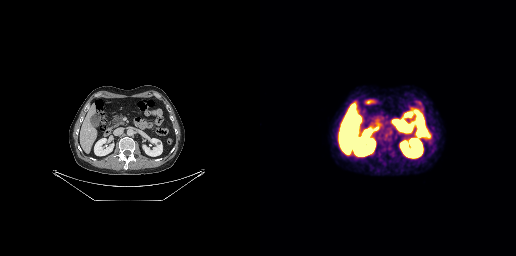
modality: PSMA PET/CT | tracer: 18F-PSMA | view: axial
Negative for PSMA-avid disease on this slice.